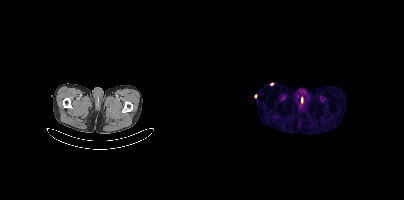
{"modality":"PSMA PET/CT","view":"axial","tracer":"[68Ga]Ga-PSMA-11","image_size":[404,200],"boxes_on":"pet_panel","coord_format":"x0,y0,x1,y1","psma_avid_lesions":false}